Left: CT. Right: PSMA PET, same axial level, 18F tracer. Acquired on Siemens Biograph mCT Flow 20. PET matrix 200×200, 4.1 mm in-plane voxel size.
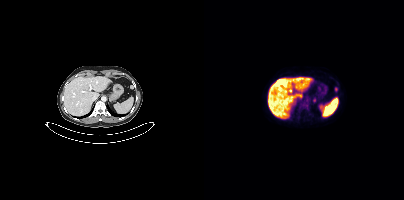
Coordinates are pixels of the whole 404×200 image, on the PET (right) panel. Small PSMA-avid focus (2 to 4 PET voxels across) near (center x, center y): (336, 89).